Technique: Left: CT. Right: PSMA PET, same axial level, [68Ga]Ga-PSMA-11 tracer. acquired on Siemens Biograph mCT Flow 20. PET matrix 200×200, 4.1 mm in-plane voxel size.
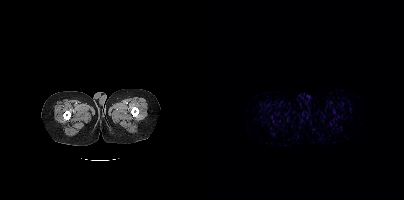
Findings: No PSMA-avid tumor lesions on this slice.